- Two-panel axial: CT | PSMA PET, 18F tracer
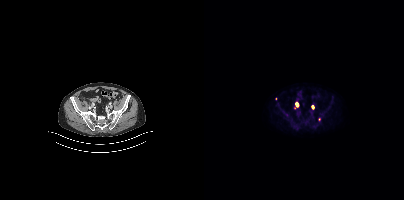
Findings: Coordinates are pixels of the whole 404×200 image, on the PET (right) panel. (showing 2 of 3 foci) Small PSMA-avid foci (2 to 4 PET voxels across) near (center x, center y): (297, 105) | (312, 107).